Technique: Left: CT. Right: PSMA PET, same axial level, 18F-PSMA tracer. acquired on Siemens Biograph mCT Flow 20.
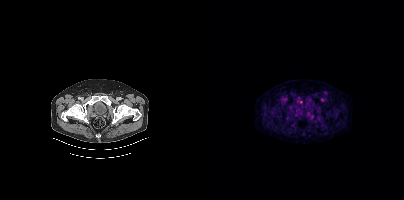
Findings: Coordinates are pixels of the whole 404×200 image, on the PET (right) panel. Small PSMA-avid focus (2 to 4 PET voxels across) near (center x, center y): (300, 101).